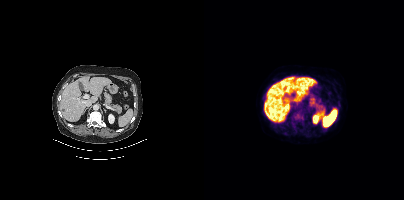
Technique: Paired axial CT (left) and PSMA PET (right), [18F]PSMA-1007 tracer. acquired on Siemens Biograph mCT Flow 20.
Findings: No PSMA-avid tumor lesions on this slice.